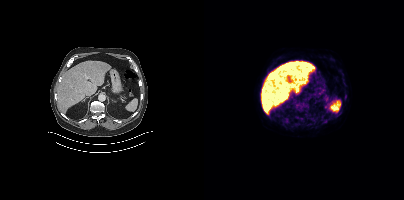
Technique: Paired axial CT (left) and PSMA PET (right), 18F-PSMA tracer. acquired on Siemens Biograph mCT Flow 20. slice 245 of 454.
Findings: No tumor lesions annotated on this slice.